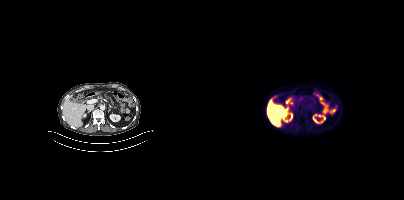
{"modality":"PSMA PET/CT","view":"axial","tracer":"18F-PSMA","image_size":[404,200],"boxes_on":"pet_panel","coord_format":"x0,y0,x1,y1","psma_avid_lesions":false}